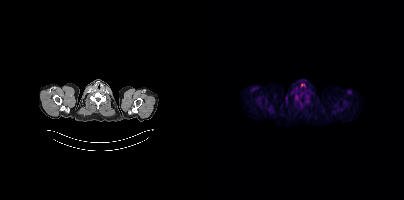
This slice has no annotated PSMA-avid lesion.